modality: PSMA PET/CT | tracer: 18F-PSMA | view: axial | PET matrix: 200×200
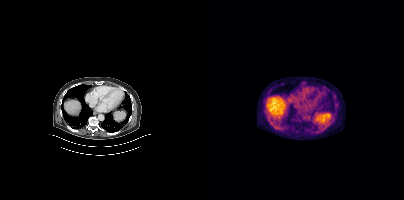
No tumor lesions annotated on this slice.